Left: CT. Right: PSMA PET, same axial level, 18F tracer. PET matrix 256×256, 2.7 mm in-plane voxel size.
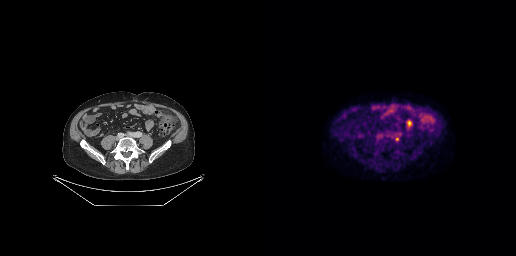
Coordinates are pixels of the whole 516×256 image, on the PET (right) panel. Small PSMA-avid focus (2 to 4 PET voxels across) near (center x, center y): (396, 138).